- Two-panel axial: CT | PSMA PET, 18F tracer
- acquired on Siemens Biograph mCT Flow 20
- privacy masking over the head, with the pixels inside a rectangle set to black
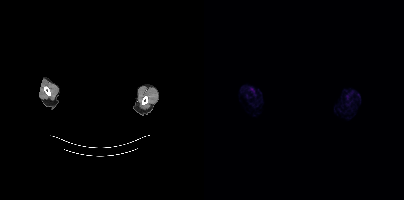
Findings: No tumor lesions annotated on this slice.